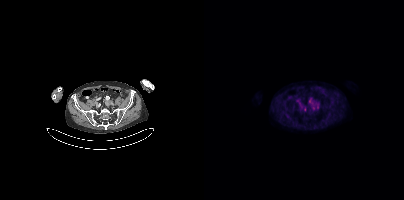
modality: PSMA PET/CT | tracer: [18F]PSMA-1007 | view: axial
Coordinates are pixels of the whole 404×200 image, on the PET (right) panel. Small PSMA-avid foci (2 to 4 PET voxels across) near (center x, center y): (310, 100) / (318, 103) / (314, 108) / (318, 108) / (304, 109).